- Left: CT. Right: PSMA PET, same axial level, [68Ga]Ga-PSMA-11 tracer
- slice position z = -918 mm
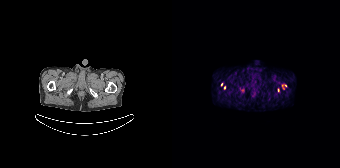
Findings: Coordinates are pixels of the whole 340×168 image, on the PET (right) panel. (showing 3 of 4 foci) Small PSMA-avid foci (2 to 4 PET voxels across) near (center x, center y): (224, 87) | (221, 84) | (285, 85).